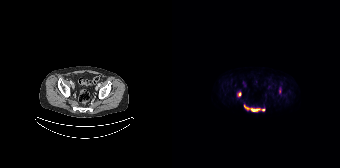
Technique: Left: CT. Right: PSMA PET, same axial level, 18F-PSMA tracer. acquired on Siemens Biograph 64-4R TruePoint.
Findings: Coordinates are pixels of the whole 340×168 image, on the PET (right) panel. (showing 3 of 4 foci) PSMA-avid tumor lesion bounding boxes (x1, y1, x2, y2): x1=244 y1=105 x2=260 y2=111 / x1=238 y1=92 x2=241 y2=96. Small PSMA-avid focus (2 to 4 PET voxels across) near (center x, center y): (263, 109).